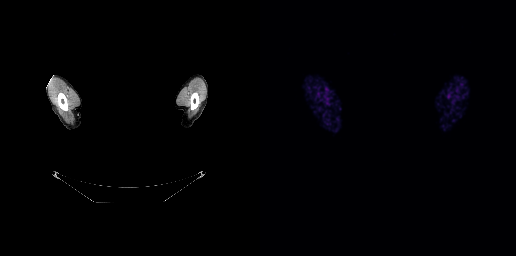
A rectangular block over the head has been blanked out for de-identification. Two-panel axial: CT | PSMA PET, 68Ga tracer. Slice 256 of 263. PET matrix 256×256, 2.7 mm in-plane voxel size. Negative for PSMA-avid disease on this slice.